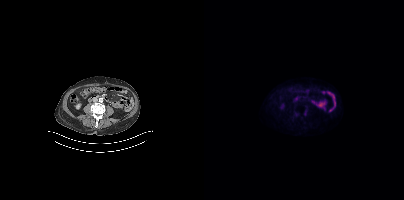
Technique: Left: CT. Right: PSMA PET, same axial level, [18F]PSMA-1007 tracer. PET matrix 200×200, 4.1 mm in-plane voxel size.
Findings: Only PSMA-avid lesion pieces thinner than 2 PET voxels on this slice (not listed).